Technique: Paired axial CT (left) and PSMA PET (right), 18F tracer. acquired on Siemens Biograph mCT Flow 20.
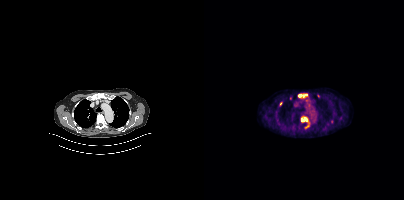
Findings: Coordinates are pixels of the whole 404×200 image, on the PET (right) panel. PSMA-avid tumor lesion bounding boxes (x1, y1, x2, y2): x1=298 y1=94 x2=307 y2=97; x1=301 y1=117 x2=307 y2=121. Small PSMA-avid foci (2 to 4 PET voxels across) near (center x, center y): (280, 103); (318, 95); (331, 120); (307, 126).